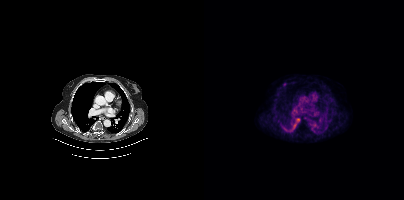
Left: CT. Right: PSMA PET, same axial level, 18F tracer. Acquired on Siemens Biograph mCT Flow 20. PET matrix 200×200, 4.1 mm in-plane voxel size. Coordinates are pixels of the whole 404×200 image, on the PET (right) panel. Small PSMA-avid focus (2 to 4 PET voxels across) near (center x, center y): (284, 84).